Technique: Paired axial CT (left) and PSMA PET (right), [18F]PSMA-1007 tracer. acquired on GE Discovery 690.
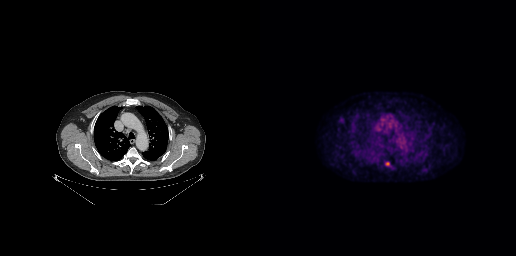
Findings: Coordinates are pixels of the whole 516×256 image, on the PET (right) panel. Small PSMA-avid focus (2 to 4 PET voxels across) near (center x, center y): (387, 163).